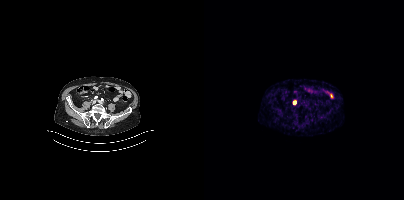
Paired axial CT (left) and PSMA PET (right), 68Ga-PSMA tracer. Acquired on Siemens Biograph mCT Flow 20. Coordinates are pixels of the whole 404×200 image, on the PET (right) panel. Small PSMA-avid focus (2 to 4 PET voxels across) near (center x, center y): (294, 102).